modality: PSMA PET/CT | tracer: 68Ga | view: axial
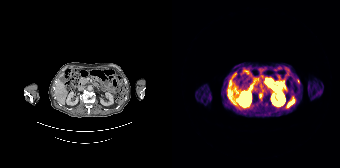
Only PSMA-avid lesion pieces thinner than 2 PET voxels on this slice (not listed).